Paired axial CT (left) and PSMA PET (right), 68Ga tracer. PET matrix 200×200, 4.1 mm in-plane voxel size.
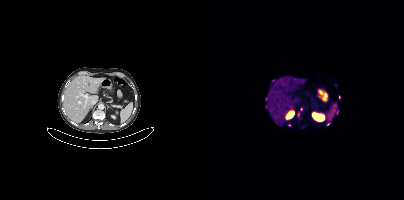
Coordinates are pixels of the whole 404×200 image, on the PET (right) panel. (showing 6 of 7 foci) Small PSMA-avid foci (2 to 4 PET voxels across) near (center x, center y): (328, 124); (339, 97); (298, 113); (337, 111); (289, 124); (301, 108).